Left: CT. Right: PSMA PET, same axial level, 18F tracer. Acquired on Siemens Biograph mCT Flow 20. PET matrix 200×200, 4.1 mm in-plane voxel size.
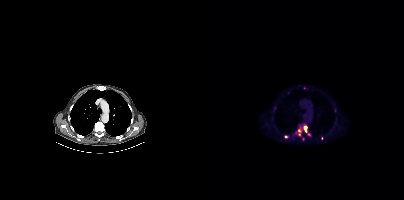
Coordinates are pixels of the whole 404×200 image, on the PET (right) panel. (showing 4 of 8 foci) PSMA-avid tumor lesion bounding box (x1, y1, x2, y2): x1=304 y1=125 x2=307 y2=132. Small PSMA-avid foci (2 to 4 PET voxels across) near (center x, center y): (285, 136) | (308, 134) | (299, 130).